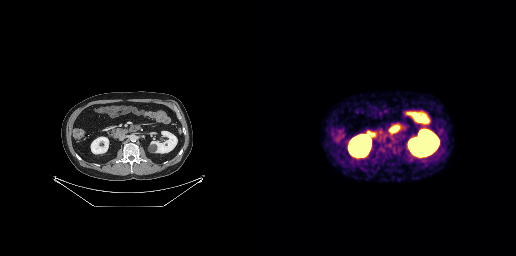
No PSMA-avid tumor lesions on this slice.